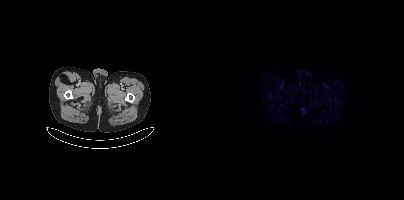
No tumor lesions annotated on this slice. Two-panel axial: CT | PSMA PET, 18F tracer. Acquired on Siemens Biograph mCT Flow 20.